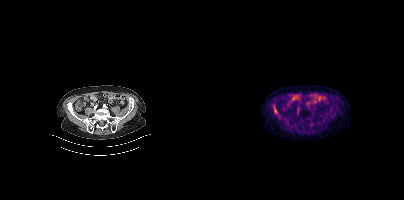
Left: CT. Right: PSMA PET, same axial level, 18F tracer. Slice 133 of 397. PET matrix 200×200, 4.1 mm in-plane voxel size.
Coordinates are pixels of the whole 404×200 image, on the PET (right) panel. PSMA-avid tumor lesion bounding boxes:
| # | x0 | y0 | x1 | y1 |
|---|---|---|---|---|
| 1 | 274 | 108 | 277 | 113 |